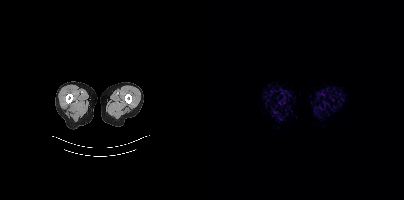
Findings: No tumor lesions annotated on this slice.
- Left: CT. Right: PSMA PET, same axial level, 18F tracer
- slice 3 of 413